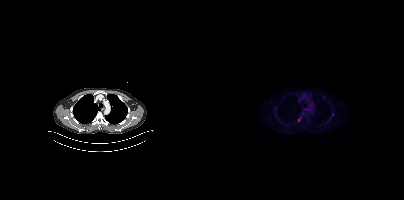
Coordinates are pixels of the whole 404×200 image, on the PET (right) panel. (showing 1 of 3 foci) Small PSMA-avid focus (2 to 4 PET voxels across) near (center x, center y): (332, 114).